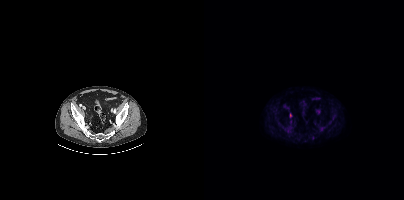
Only PSMA-avid lesion pieces thinner than 2 PET voxels on this slice (not listed).